Two-panel axial: CT | PSMA PET, [18F]PSMA-1007 tracer. Acquired on GE Discovery 690. Slice 98 of 263. PET matrix 256×256, 2.7 mm in-plane voxel size.
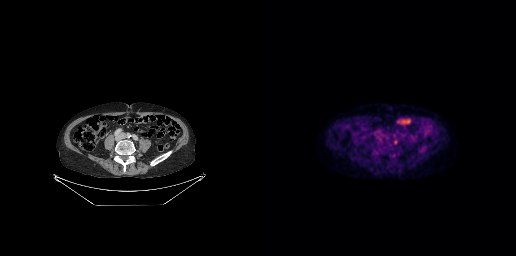
Coordinates are pixels of the whole 516×256 image, on the PET (right) panel. Small PSMA-avid focus (2 to 4 PET voxels across) near (center x, center y): (395, 141).